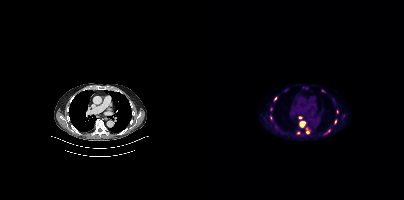
Coordinates are pixels of the whole 404×200 image, on the PET (right) panel. (showing 9 of 10 foci) PSMA-avid tumor lesion bounding box (x1, y1, x2, y2): x1=300 y1=121 x2=304 y2=126. Small PSMA-avid foci (2 to 4 PET voxels across) near (center x, center y): (270, 117); (300, 117); (335, 121); (337, 111); (307, 132); (322, 90); (275, 98); (329, 130).